- Left: CT. Right: PSMA PET, same axial level, 18F-PSMA tracer
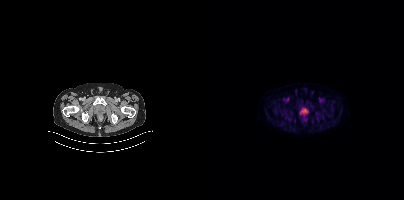
Findings: Coordinates are pixels of the whole 404×200 image, on the PET (right) panel. Small PSMA-avid focus (2 to 4 PET voxels across) near (center x, center y): (286, 116).